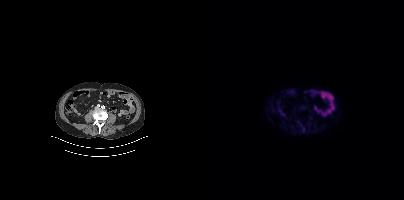
Negative for PSMA-avid disease on this slice.